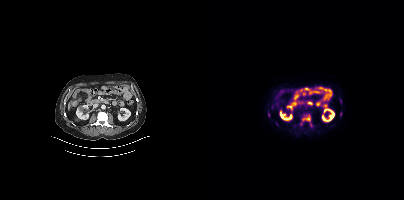
modality: PSMA PET/CT | tracer: 18F | view: axial | PET matrix: 200×200
Coordinates are pixels of the whole 404×200 image, on the PET (right) panel. (showing 3 of 5 foci) PSMA-avid tumor lesion bounding boxes (x1, y1, x2, y2): x1=302 y1=115 x2=310 y2=121 / x1=340 y1=112 x2=341 y2=116. Small PSMA-avid focus (2 to 4 PET voxels across) near (center x, center y): (268, 115).